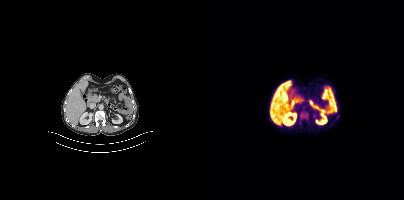
{"modality":"PSMA PET/CT","view":"axial","tracer":"18F-PSMA","image_size":[404,200],"boxes_on":"pet_panel","coord_format":"x0,y0,x1,y1","psma_avid_lesions":false}